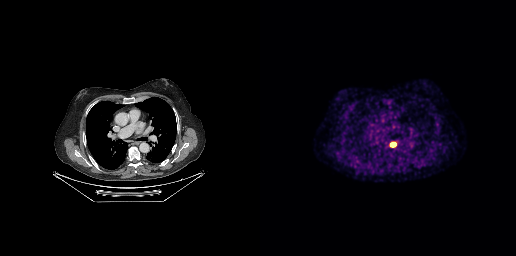
Coordinates are pixels of the whole 516×256 image, on the PET (right) panel. PSMA-avid tumor lesion bounding boxes:
| # | x0 | y0 | x1 | y1 |
|---|---|---|---|---|
| 1 | 390 | 142 | 396 | 146 |
Left: CT. Right: PSMA PET, same axial level, 18F tracer. Slice 193 of 263. PET matrix 256×256, 2.7 mm in-plane voxel size.